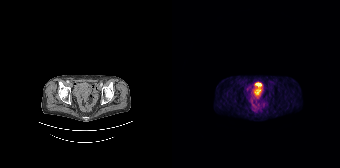
Technique: Left: CT. Right: PSMA PET, same axial level, 68Ga tracer. acquired on Siemens Biograph 64-4R TruePoint.
Findings: No PSMA-avid tumor lesions on this slice.